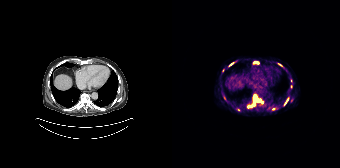
{"modality":"PSMA PET/CT","view":"axial","tracer":"[68Ga]Ga-PSMA-11","image_size":[340,168],"boxes_on":"pet_panel","coord_format":"x0,y0,x1,y1","partial":true,"lesion_bboxes":[[247,95,263,107],[285,97,289,103],[254,61,258,63],[229,63,233,65]],"small_foci_centers":[[279,64],[223,70],[291,86]]}